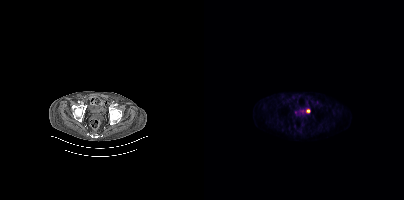
Left: CT. Right: PSMA PET, same axial level, 18F tracer. PET matrix 200×200, 4.1 mm in-plane voxel size. Only PSMA-avid lesion pieces thinner than 2 PET voxels on this slice (not listed).